- Paired axial CT (left) and PSMA PET (right), 68Ga tracer
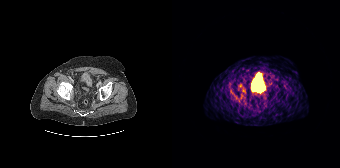
Findings: Coordinates are pixels of the whole 340×168 image, on the PET (right) panel. (showing 1 of 2 foci) Small PSMA-avid focus (2 to 4 PET voxels across) near (center x, center y): (243, 90).